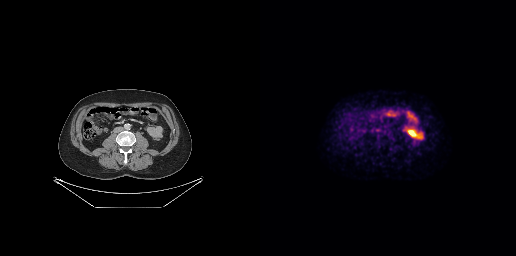
Technique: Paired axial CT (left) and PSMA PET (right), [18F]PSMA-1007 tracer. slice position z = -511 mm.
Findings: No PSMA-avid tumor lesions on this slice.